- Two-panel axial: CT | PSMA PET, [18F]PSMA-1007 tracer
- acquired on Siemens Biograph mCT Flow 20
- slice position z = 60 mm
- PET matrix 200×200, 4.1 mm in-plane voxel size
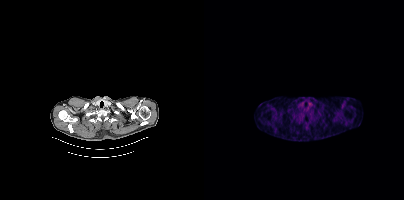
Findings: No tumor lesions annotated on this slice.